- Two-panel axial: CT | PSMA PET, 18F tracer
- PET matrix 200×200, 4.1 mm in-plane voxel size
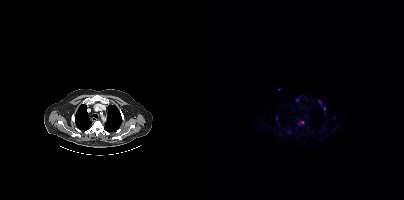
Findings: Coordinates are pixels of the whole 404×200 image, on the PET (right) panel. (showing 2 of 3 foci) Small PSMA-avid foci (2 to 4 PET voxels across) near (center x, center y): (324, 108) | (302, 122).